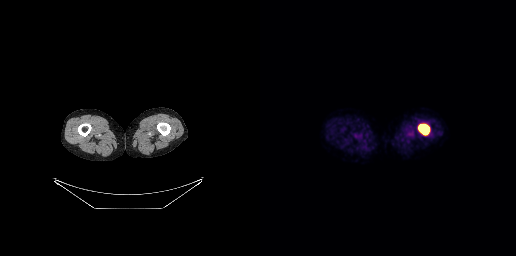
Coordinates are pixels of the whole 516×256 image, on the PET (right) panel. PSMA-avid tumor lesion bounding box (x0, y0)-(x1, y1): (418, 124)-(429, 135).